Technique: Two-panel axial: CT | PSMA PET, 18F tracer. acquired on Siemens Biograph 64-4R TruePoint. PET matrix 168×168, 4.1 mm in-plane voxel size.
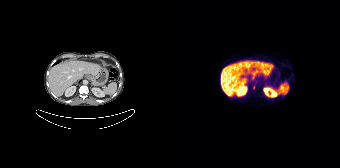
Findings: Coordinates are pixels of the whole 340×168 image, on the PET (right) panel. PSMA-avid tumor lesion bounding box (x1, y1, x2, y2): x1=252 y1=84 x2=255 y2=89.